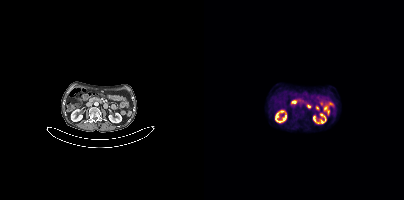
Paired axial CT (left) and PSMA PET (right), 18F tracer. Slice position z = -728 mm. PET matrix 200×200, 4.1 mm in-plane voxel size. Negative for PSMA-avid disease on this slice.